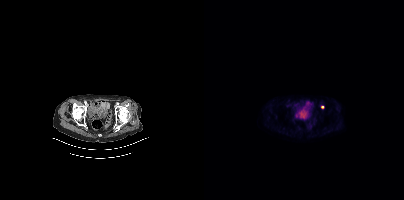
Coordinates are pixels of the whole 404×200 image, on the PET (right) panel. Small PSMA-avid focus (2 to 4 PET voxels across) near (center x, center y): (322, 106).